Paired axial CT (left) and PSMA PET (right), [68Ga]Ga-PSMA-11 tracer. PET matrix 168×168, 4.1 mm in-plane voxel size.
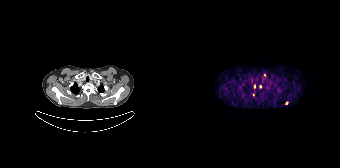
Coordinates are pixels of the whole 340×168 image, on the PET (right) panel. (showing 3 of 5 foci) Small PSMA-avid foci (2 to 4 PET voxels across) near (center x, center y): (264, 75); (254, 86); (286, 103).